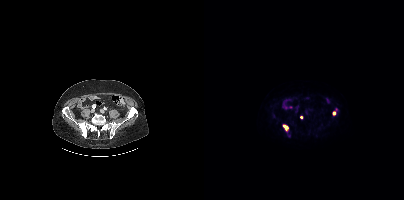
Coordinates are pixels of the whole 404×200 image, on the PET (right) panel. PSMA-avid tumor lesion bounding box (x0,y0,x1,y1): [283,124,288,130]. Small PSMA-avid foci (2 to 4 PET voxels across) near (center x, center y): (334, 113); (301, 117).